- Two-panel axial: CT | PSMA PET, [68Ga]Ga-PSMA-11 tracer
- acquired on GE Discovery 690
- slice 88 of 263
- PET matrix 256×256, 2.7 mm in-plane voxel size
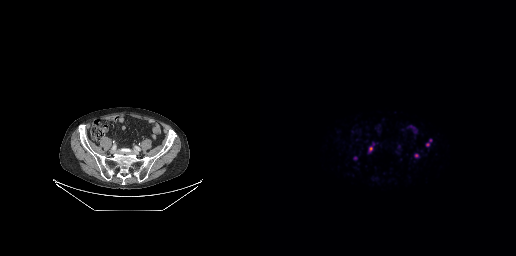
Findings: Coordinates are pixels of the whole 516×256 image, on the PET (right) panel. (showing 3 of 4 foci) Small PSMA-avid foci (2 to 4 PET voxels across) near (center x, center y): (370, 148); (427, 144); (355, 157).